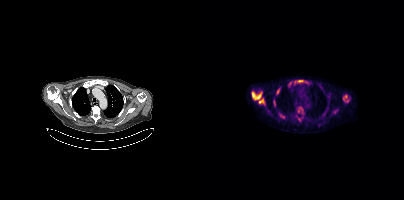
Coordinates are pixels of the whole 404×200 image, on the PET (right) panel. (showing 8 of 12 foci) PSMA-avid tumor lesion bounding boxes (x1, y1, x2, y2): x1=252 y1=92 x2=264 y2=103; x1=295 y1=80 x2=304 y2=83; x1=343 y1=95 x2=347 y2=100; x1=298 y1=107 x2=300 y2=112. Small PSMA-avid foci (2 to 4 PET voxels across) near (center x, center y): (277, 92); (283, 117); (274, 105); (347, 100).
modality: PSMA PET/CT | tracer: [18F]PSMA-1007 | view: axial